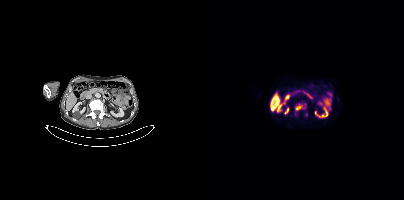
Coordinates are pixels of the whole 404×200 image, on the PET (right) panel. PSMA-avid tumor lesion bounding box (x1, y1, x2, y2): x1=295 y1=105 x2=301 y2=110.